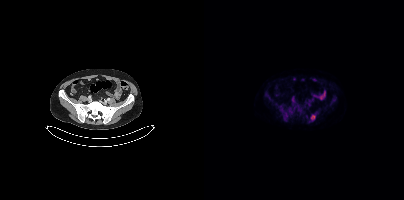
Coordinates are pixels of the whole 404×200 image, on the PET (right) panel. PSMA-avid tumor lesion bounding boxes:
| # | x0 | y0 | x1 | y1 |
|---|---|---|---|---|
| 1 | 311 | 115 | 315 | 120 |
| 2 | 284 | 113 | 287 | 117 |
Two-panel axial: CT | PSMA PET, 18F tracer. Acquired on Siemens Biograph mCT Flow 20. PET matrix 200×200, 4.1 mm in-plane voxel size.